- Paired axial CT (left) and PSMA PET (right), 18F tracer
- acquired on Siemens Biograph mCT Flow 20
- slice 286 of 423
- PET matrix 200×200, 4.1 mm in-plane voxel size
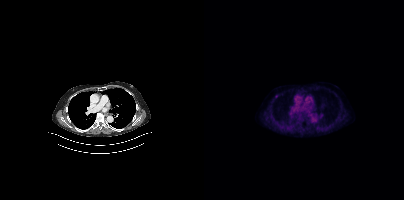
Findings: Coordinates are pixels of the whole 404×200 image, on the PET (right) panel. Small PSMA-avid focus (2 to 4 PET voxels across) near (center x, center y): (276, 96).